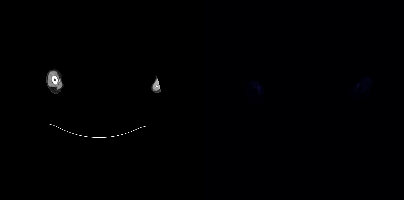
No tumor lesions annotated on this slice. Left: CT. Right: PSMA PET, same axial level, 18F-PSMA tracer. Acquired on Siemens Biograph mCT Flow 20. The face region was removed for patient privacy by blanking a rectangle over the head.